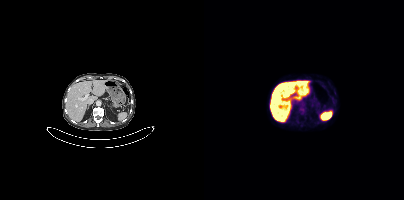
{"modality":"PSMA PET/CT","view":"axial","tracer":"18F-PSMA","image_size":[404,200],"boxes_on":"pet_panel","coord_format":"x0,y0,x1,y1","psma_avid_lesions":false}